- Paired axial CT (left) and PSMA PET (right), [18F]PSMA-1007 tracer
- slice position z = -1155 mm
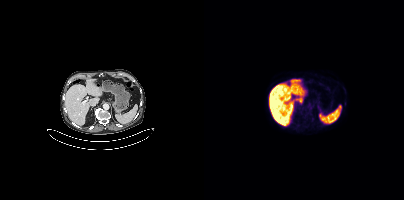
Findings: Negative for PSMA-avid disease on this slice.